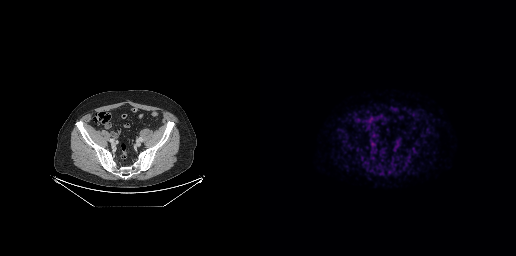
Coordinates are pixels of the whole 516×256 image, on the PET (right) panel. PSMA-avid tumor lesion bounding box (x0, y0)-(x1, y1): (395, 141)-(399, 148).